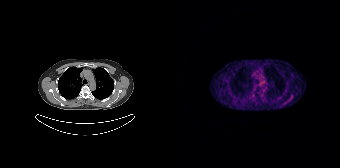
Findings: Only PSMA-avid lesion pieces thinner than 2 PET voxels on this slice (not listed).
Technique: Two-panel axial: CT | PSMA PET, [68Ga]Ga-PSMA-11 tracer.